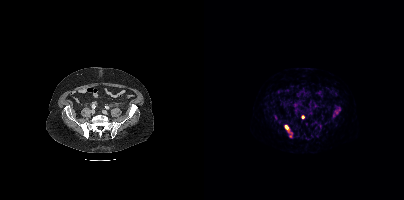
Coordinates are pixels of the whole 404×200 image, on the PET (right) panel. (showing 4 of 5 foci) PSMA-avid tumor lesion bounding boxes (x1, y1, x2, y2): x1=285 y1=125 x2=289 y2=131 | x1=335 y1=107 x2=340 y2=113. Small PSMA-avid foci (2 to 4 PET voxels across) near (center x, center y): (302, 116) | (333, 115).